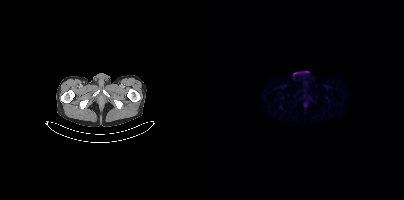
No PSMA-avid tumor lesions on this slice.